Technique: Paired axial CT (left) and PSMA PET (right), 18F-PSMA tracer. slice 336 of 438.
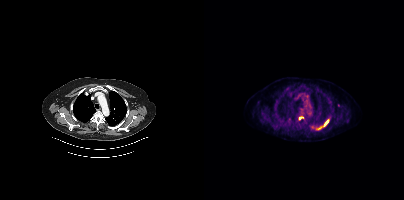
Findings: Coordinates are pixels of the whole 404×200 image, on the PET (right) panel. PSMA-avid tumor lesion bounding boxes (x0,y0,x1,y1): [312,125,322,130]; [324,120,328,126]. Small PSMA-avid foci (2 to 4 PET voxels across) near (center x, center y): (338, 105); (299, 118).